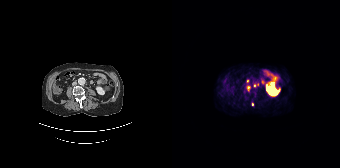
{"modality":"PSMA PET/CT","view":"axial","tracer":"68Ga-PSMA","image_size":[340,168],"boxes_on":"pet_panel","coord_format":"x0,y0,x1,y1","lesion_bboxes":[[247,86,250,90]],"small_foci_centers":[[254,85],[252,104],[247,81],[257,84]]}